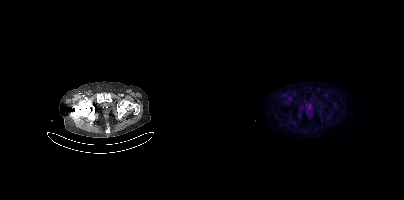
Paired axial CT (left) and PSMA PET (right), 18F tracer. Acquired on Siemens Biograph mCT Flow 20. PET matrix 200×200, 4.1 mm in-plane voxel size. Only PSMA-avid lesion pieces thinner than 2 PET voxels on this slice (not listed).